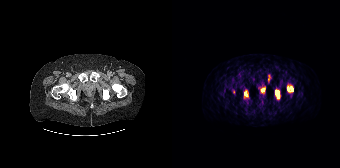
Coordinates are pixels of the whole 340×168 image, on the PET (right) panel. PSMA-avid tumor lesion bounding boxes (x0, y0)-(x1, y1): (244, 89)-(248, 98) / (275, 90)-(279, 98) / (291, 86)-(293, 91) / (287, 87)-(289, 91). Small PSMA-avid focus (2 to 4 PET voxels across) near (center x, center y): (262, 89). Two-panel axial: CT | PSMA PET, 68Ga tracer. PET matrix 168×168, 4.1 mm in-plane voxel size.